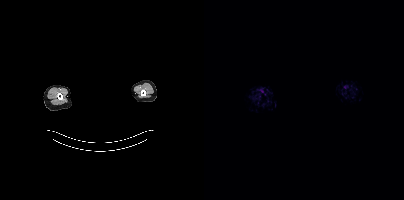
- facial anatomy redacted by setting a rectangular region of the head to black
- Paired axial CT (left) and PSMA PET (right), 18F-PSMA tracer
Findings: This slice has no annotated PSMA-avid lesion.